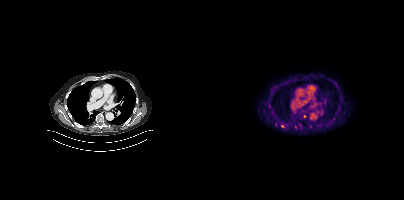
Coordinates are pixels of the whole 404×200 image, on the PET (right) panel. (showing 2 of 4 foci) Small PSMA-avid foci (2 to 4 PET voxels across) near (center x, center y): (282, 126), (304, 116). Left: CT. Right: PSMA PET, same axial level, 18F-PSMA tracer. Slice position z = -348 mm. PET matrix 200×200, 4.1 mm in-plane voxel size.